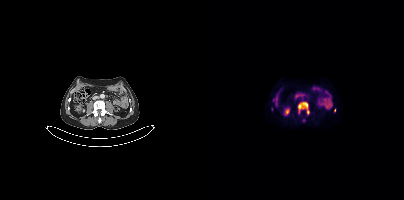
- Paired axial CT (left) and PSMA PET (right), [18F]PSMA-1007 tracer
- acquired on Siemens Biograph mCT Flow 20
- slice position z = -1298 mm
- PET matrix 200×200, 4.1 mm in-plane voxel size
Findings: Coordinates are pixels of the whole 404×200 image, on the PET (right) panel. PSMA-avid tumor lesion bounding box (x0,y0,x1,y1): [298,101,309,114]. Small PSMA-avid focus (2 to 4 PET voxels across) near (center x, center y): (334, 109).